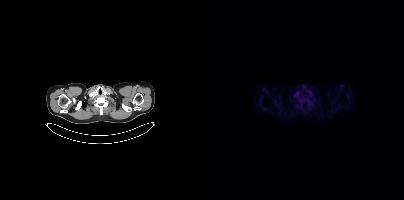
This slice has no annotated PSMA-avid lesion.